modality: PSMA PET/CT | tracer: 18F-PSMA | view: axial
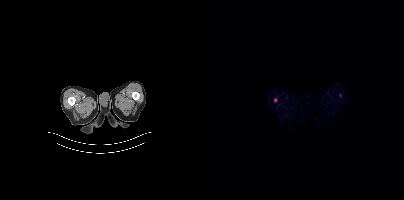
Coordinates are pixels of the whole 404×200 image, on the PET (right) panel. Small PSMA-avid focus (2 to 4 PET voxels across) near (center x, center y): (275, 99).